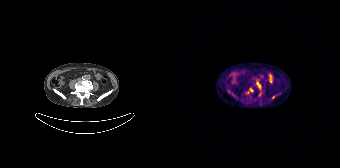
Paired axial CT (left) and PSMA PET (right), [68Ga]Ga-PSMA-11 tracer.
Coordinates are pixels of the whole 340×168 image, on the PET (right) panel. PSMA-avid tumor lesion bounding boxes (partial; 2 more foci not listed):
| # | x0 | y0 | x1 | y1 |
|---|---|---|---|---|
| 1 | 257 | 84 | 261 | 90 |
| 2 | 258 | 92 | 261 | 96 |
Small PSMA-avid foci (2 to 4 PET voxels across) near (center x, center y): (251, 89); (228, 91).